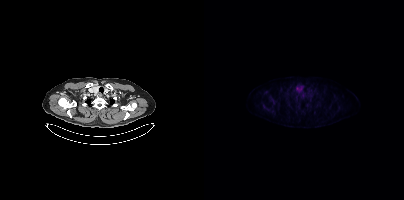
Paired axial CT (left) and PSMA PET (right), 18F tracer. Acquired on Siemens Biograph mCT Flow 20. Slice position z = -367 mm. This slice has no annotated PSMA-avid lesion.